- Paired axial CT (left) and PSMA PET (right), [18F]PSMA-1007 tracer
- slice 78 of 401
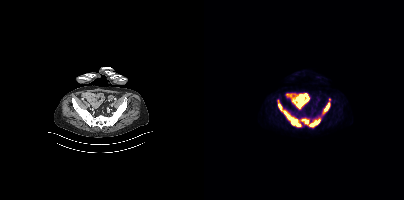
Findings: Coordinates are pixels of the whole 404×200 image, on the PET (right) panel. (showing 5 of 6 foci) PSMA-avid tumor lesion bounding boxes (x1, y1, x2, y2): x1=284 y1=111 x2=300 y2=126; x1=310 y1=120 x2=319 y2=127; x1=323 y1=103 x2=329 y2=113; x1=278 y1=103 x2=281 y2=110; x1=304 y1=120 x2=308 y2=124.